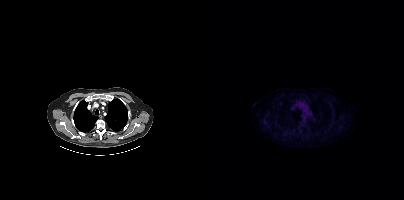
modality: PSMA PET/CT | tracer: 18F-PSMA | view: axial | PET matrix: 200×200
Negative for PSMA-avid disease on this slice.